Two-panel axial: CT | PSMA PET, [18F]PSMA-1007 tracer. Acquired on GE Discovery 690. Slice position z = -590 mm. PET matrix 256×256, 2.7 mm in-plane voxel size.
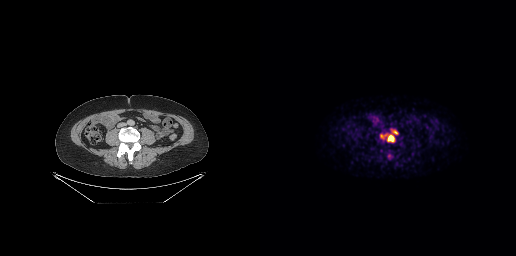
Coordinates are pixels of the whole 516×256 image, on the PET (right) panel. PSMA-avid tumor lesion bounding boxes:
| # | x0 | y0 | x1 | y1 |
|---|---|---|---|---|
| 1 | 380 | 129 | 398 | 142 |